Paired axial CT (left) and PSMA PET (right), 68Ga tracer. Slice 58 of 195. PET matrix 168×168, 4.1 mm in-plane voxel size.
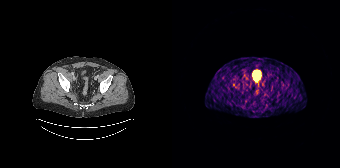
No PSMA-avid tumor lesions on this slice.